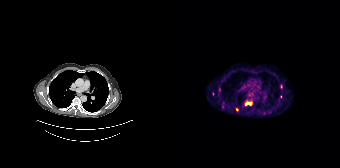
Paired axial CT (left) and PSMA PET (right), 68Ga tracer. PET matrix 168×168, 4.1 mm in-plane voxel size. Coordinates are pixels of the whole 340×168 image, on the PET (right) panel. (showing 2 of 5 foci) Small PSMA-avid foci (2 to 4 PET voxels across) near (center x, center y): (237, 109) | (246, 103).